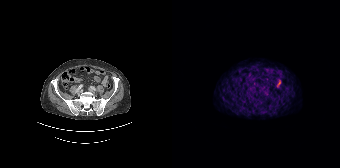
No tumor lesions annotated on this slice.